modality: PSMA PET/CT | tracer: [18F]PSMA-1007 | view: axial
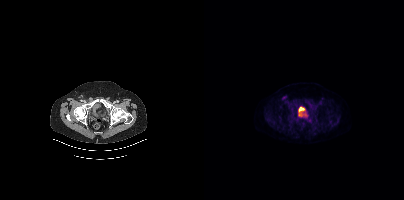
Coordinates are pixels of the whole 404×200 image, on the PET (right) panel. Small PSMA-avid focus (2 to 4 PET voxels across) near (center x, center y): (283, 97).